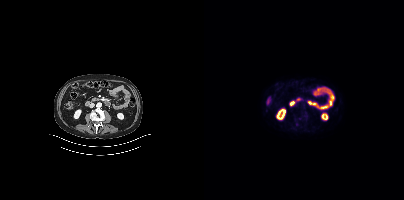
- Left: CT. Right: PSMA PET, same axial level, 18F-PSMA tracer
- slice position z = -712 mm
Findings: This slice has no annotated PSMA-avid lesion.